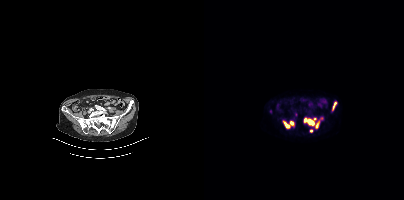
Coordinates are pixels of the whole 404×200 image, on the PET (right) panel. (showing 5 of 7 foci) PSMA-avid tumor lesion bounding boxes (x0, y0)-(x1, y1): (304, 117)-(319, 127) | (283, 121)-(293, 128) | (333, 102)-(336, 109). Small PSMA-avid foci (2 to 4 PET voxels across) near (center x, center y): (311, 131) | (295, 114).